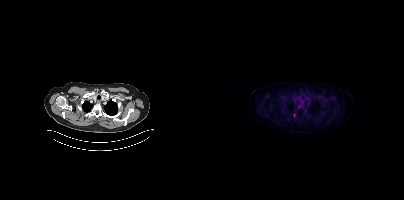
Only PSMA-avid lesion pieces thinner than 2 PET voxels on this slice (not listed).